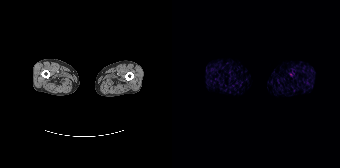
Two-panel axial: CT | PSMA PET, 18F-PSMA tracer. Slice 4 of 195. PET matrix 168×168, 4.1 mm in-plane voxel size. No tumor lesions annotated on this slice.